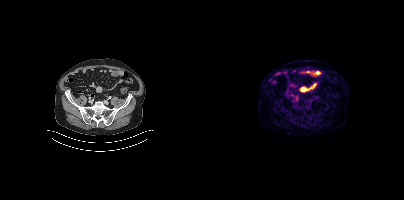
{"modality":"PSMA PET/CT","view":"axial","tracer":"68Ga","image_size":[404,200],"boxes_on":"pet_panel","coord_format":"x0,y0,x1,y1","psma_avid_lesions":false}